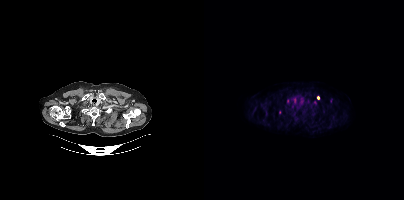
{"image_size":[404,200],"boxes_on":"pet_panel","coord_format":"x0,y0,x1,y1","lesion_bboxes":[],"small_foci_centers":[[318,97],[279,112]],"modality":"PSMA PET/CT","view":"axial","tracer":"18F"}